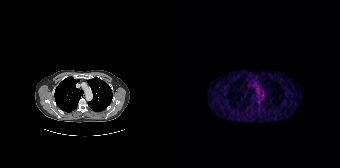
{"modality":"PSMA PET/CT","view":"axial","tracer":"68Ga","image_size":[340,168],"boxes_on":"pet_panel","coord_format":"x0,y0,x1,y1","lesion_bboxes":[],"small_foci_centers":[[259,102]]}